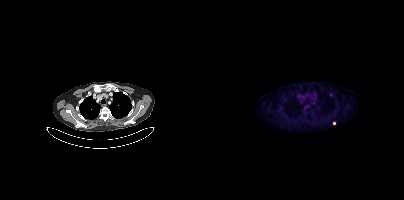
Findings: Coordinates are pixels of the whole 404×200 image, on the PET (right) panel. Small PSMA-avid focus (2 to 4 PET voxels across) near (center x, center y): (334, 123).
- Left: CT. Right: PSMA PET, same axial level, 18F-PSMA tracer
- PET matrix 200×200, 4.1 mm in-plane voxel size